modality: PSMA PET/CT | tracer: [18F]PSMA-1007 | view: axial
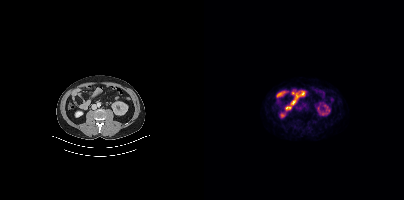
This slice has no annotated PSMA-avid lesion.